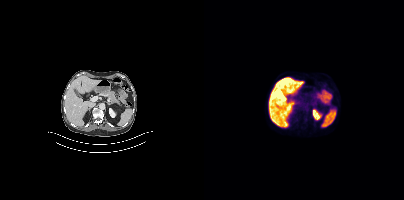
No tumor lesions annotated on this slice. Two-panel axial: CT | PSMA PET, 18F tracer.